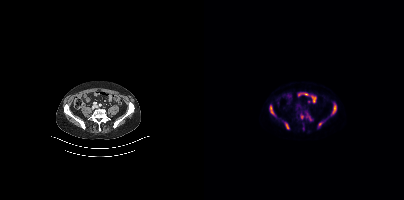
Coordinates are pixels of the whole 404×200 image, on the PET (right) panel. PSMA-avid tumor lesion bounding boxes (x0,y0,x1,y1): [305,114,312,121] [270,105,274,115] [332,104,336,113] [285,122,289,129] [318,122,323,127]. Small PSMA-avid focus (2 to 4 PET voxels across) near (center x, center y): (302, 117).
modality: PSMA PET/CT | tracer: 18F | view: axial | PET matrix: 200×200